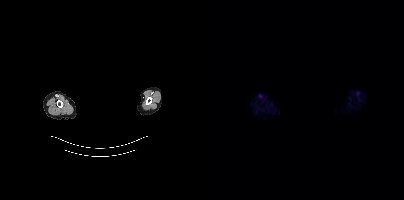
Any black rectangle over the head is a privacy mask, not anatomy. Two-panel axial: CT | PSMA PET, 18F tracer. PET matrix 200×200, 4.1 mm in-plane voxel size. No tumor lesions annotated on this slice.